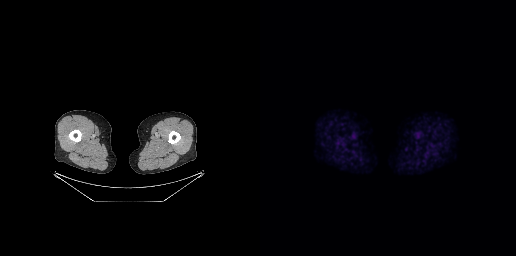
{"modality":"PSMA PET/CT","view":"axial","tracer":"18F","image_size":[516,256],"boxes_on":"pet_panel","coord_format":"x0,y0,x1,y1","psma_avid_lesions":false}